Two-panel axial: CT | PSMA PET, [68Ga]Ga-PSMA-11 tracer. PET matrix 200×200, 4.1 mm in-plane voxel size.
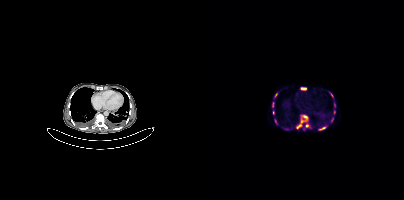
Coordinates are pixels of the whole 404×200 image, on the PET (right) panel. PSMA-avid tumor lesion bounding boxes (partial; 3 more foci not listed):
| # | x0 | y0 | x1 | y1 |
|---|---|---|---|---|
| 1 | 296 | 115 | 307 | 128 |
| 2 | 319 | 127 | 325 | 130 |
| 3 | 301 | 88 | 306 | 89 |
Small PSMA-avid foci (2 to 4 PET voxels across) near (center x, center y): (307, 125); (272, 104); (332, 119); (276, 94); (331, 95); (334, 105); (275, 121).